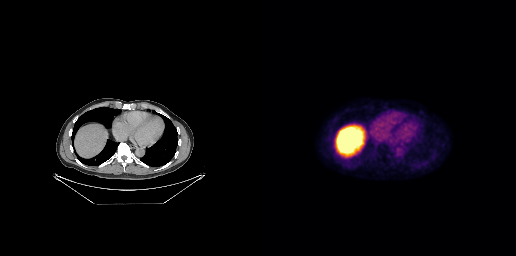
modality: PSMA PET/CT | tracer: 18F | view: axial | PET matrix: 256×256
No tumor lesions annotated on this slice.